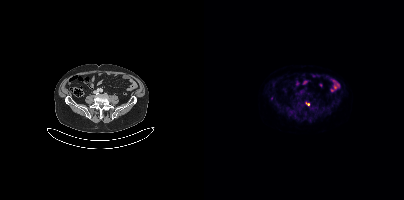
Paired axial CT (left) and PSMA PET (right), [18F]PSMA-1007 tracer. Slice position z = -795 mm. PET matrix 200×200, 4.1 mm in-plane voxel size. Coordinates are pixels of the whole 404×200 image, on the PET (right) panel. (showing 1 of 2 foci) Small PSMA-avid focus (2 to 4 PET voxels across) near (center x, center y): (271, 98).